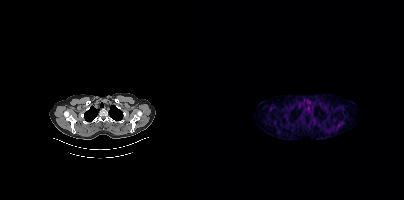
Findings: Negative for PSMA-avid disease on this slice.
- Two-panel axial: CT | PSMA PET, 68Ga-PSMA tracer
- slice position z = -511 mm